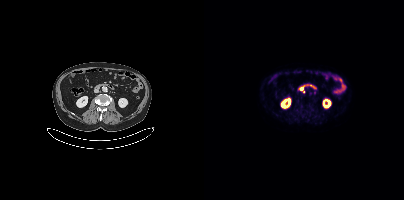
- Left: CT. Right: PSMA PET, same axial level, 18F-PSMA tracer
- PET matrix 200×200, 4.1 mm in-plane voxel size
Findings: No PSMA-avid tumor lesions on this slice.